- Two-panel axial: CT | PSMA PET, 18F-PSMA tracer
- slice 18 of 165
- PET matrix 168×168, 4.1 mm in-plane voxel size
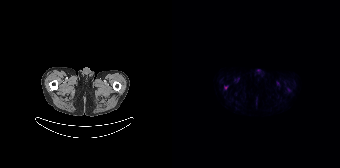
Findings: Coordinates are pixels of the whole 340×168 image, on the PET (right) panel. Small PSMA-avid focus (2 to 4 PET voxels across) near (center x, center y): (225, 87).